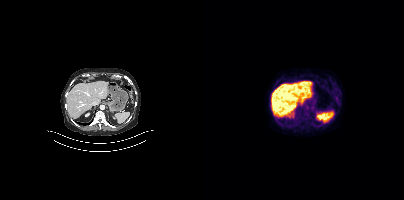
Negative for PSMA-avid disease on this slice. Two-panel axial: CT | PSMA PET, 18F tracer. Slice position z = -698 mm.